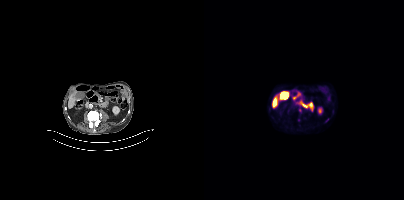
Left: CT. Right: PSMA PET, same axial level, 18F-PSMA tracer. Slice position z = 166 mm. PET matrix 200×200, 4.1 mm in-plane voxel size. Only PSMA-avid lesion pieces thinner than 2 PET voxels on this slice (not listed).